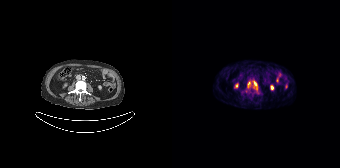
{"image_size":[340,168],"boxes_on":"pet_panel","coord_format":"x0,y0,x1,y1","lesion_bboxes":[[252,81,257,90],[247,81,250,87]],"modality":"PSMA PET/CT","view":"axial","tracer":"68Ga"}